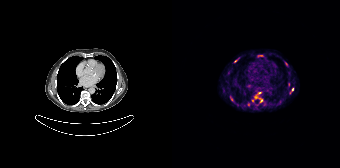
Coordinates are pixels of the whole 340×168 image, on the PET (right) panel. (showing 5 of 7 foci) PSMA-avid tumor lesion bounding boxes (x1, y1, x2, y2): x1=290 y1=88 x2=293 y2=93 | x1=259 y1=98 x2=262 y2=102. Small PSMA-avid foci (2 to 4 PET voxels across) near (center x, center y): (256, 97) | (259, 92) | (252, 100).